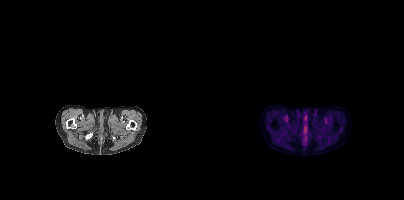
Negative for PSMA-avid disease on this slice. Paired axial CT (left) and PSMA PET (right), 18F tracer. Acquired on Siemens Biograph mCT Flow 20. Slice 40 of 389.